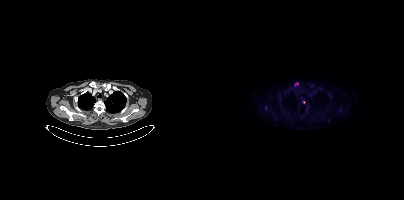
Two-panel axial: CT | PSMA PET, 18F tracer. Coordinates are pixels of the whole 404×200 image, on the PET (right) panel. PSMA-avid tumor lesion bounding box (x0, y0)-(x1, y1): (294, 82)-(298, 86). Small PSMA-avid focus (2 to 4 PET voxels across) near (center x, center y): (303, 102).